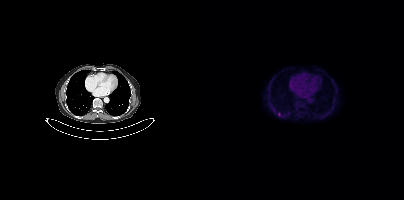
{"modality":"PSMA PET/CT","view":"axial","tracer":"18F-PSMA","image_size":[404,200],"boxes_on":"pet_panel","coord_format":"x0,y0,x1,y1","lesion_bboxes":[],"small_foci_centers":[[279,114]]}